modality: PSMA PET/CT | tracer: 18F | view: axial | PET matrix: 200×200
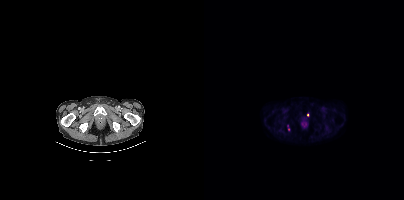
Coordinates are pixels of the whole 404×200 image, on the PET (right) panel. Small PSMA-avid foci (2 to 4 PET voxels across) near (center x, center y): (307, 114) | (288, 129).